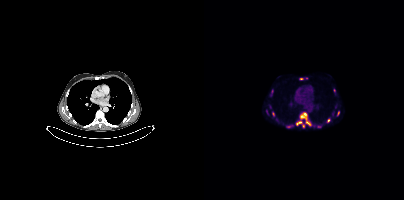
Coordinates are pixels of the whole 404×200 image, on the PET (right) panel. (showing 8 of 12 foci) PSMA-avid tumor lesion bounding boxes (x0,y0,x1,y1): [296,112,311,127]; [337,111,339,116]; [327,118,330,122]; [272,112,274,116]; [317,126,321,127]. Small PSMA-avid foci (2 to 4 PET voxels across) near (center x, center y): (301, 78); (266, 111); (288, 126).